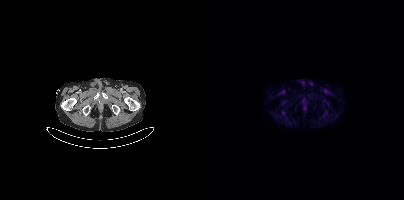
This slice has no annotated PSMA-avid lesion.